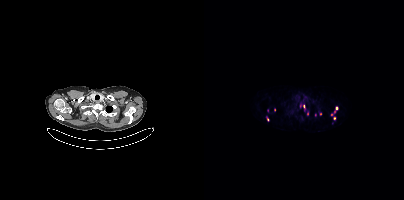
modality: PSMA PET/CT | tracer: [68Ga]Ga-PSMA-11 | view: axial | PET matrix: 200×200
Coordinates are pixels of the whole 404×200 image, on the PET (right) panel. (showing 8 of 12 foci) Small PSMA-avid foci (2 to 4 PET voxels across) near (center x, center y): (307, 113) | (336, 108) | (300, 106) | (267, 110) | (320, 114) | (274, 109) | (334, 111) | (331, 114).